Facial anatomy redacted by setting a rectangular region of the head to black.
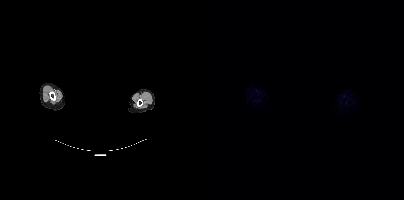
Negative for PSMA-avid disease on this slice.